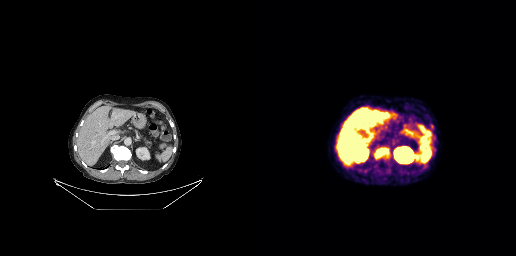
- Paired axial CT (left) and PSMA PET (right), 18F-PSMA tracer
- acquired on GE Discovery 690
Findings: Coordinates are pixels of the whole 516×256 image, on the PET (right) panel. PSMA-avid tumor lesion bounding box (x1, y1, x2, y2): x1=374 y1=152 x2=388 y2=158. Small PSMA-avid focus (2 to 4 PET voxels across) near (center x, center y): (383, 149).